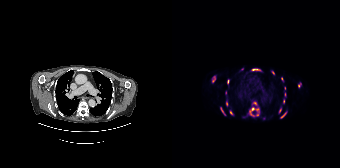
{"modality":"PSMA PET/CT","view":"axial","tracer":"18F-PSMA","image_size":[340,168],"boxes_on":"pet_panel","coord_format":"x0,y0,x1,y1","partial":true,"lesion_bboxes":[[252,68,260,70],[249,107,254,112],[220,107,225,115],[281,113,285,117]],"small_foci_centers":[[231,112],[226,103],[255,103],[257,109],[273,72],[227,81],[298,86],[281,78],[213,80]]}